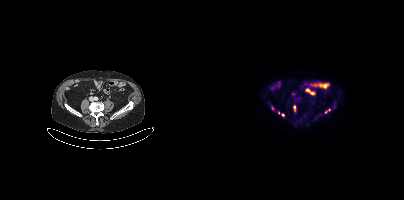
Findings: Coordinates are pixels of the whole 404×200 image, on the PET (right) panel. PSMA-avid tumor lesion bounding boxes (x1, y1, x2, y2): x1=325 y1=108 x2=330 y2=113 / x1=294 y1=106 x2=295 y2=110. Small PSMA-avid foci (2 to 4 PET voxels across) near (center x, center y): (272, 108) / (283, 114) / (278, 112).
Technique: Paired axial CT (left) and PSMA PET (right), 18F tracer. acquired on Siemens Biograph mCT Flow 20.